- Left: CT. Right: PSMA PET, same axial level, [18F]PSMA-1007 tracer
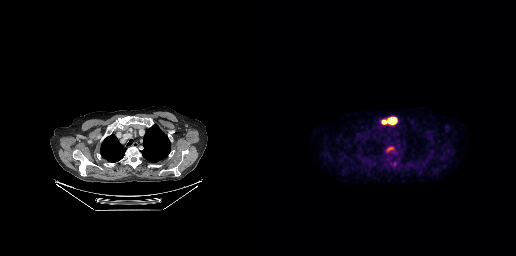
Findings: Coordinates are pixels of the whole 516×256 image, on the PET (right) panel. PSMA-avid tumor lesion bounding box (x1, y1, x2, y2): x1=388 y1=118 x2=396 y2=123. Small PSMA-avid foci (2 to 4 PET voxels across) near (center x, center y): (383, 121) | (395, 163) | (390, 148).